Technique: Left: CT. Right: PSMA PET, same axial level, 18F tracer. slice position z = -374 mm. PET matrix 256×256, 2.7 mm in-plane voxel size.
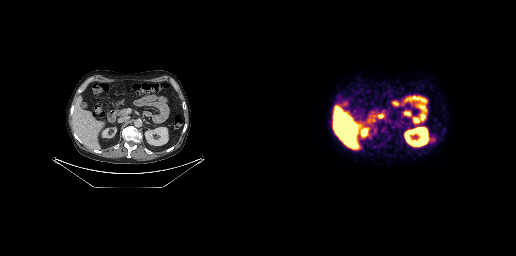
Findings: This slice has no annotated PSMA-avid lesion.